Face de-identified by blanking a block of the head.
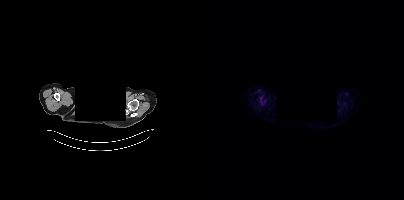
This slice has no annotated PSMA-avid lesion.